Technique: Paired axial CT (left) and PSMA PET (right), [18F]PSMA-1007 tracer. slice 306 of 391. PET matrix 200×200, 4.1 mm in-plane voxel size.
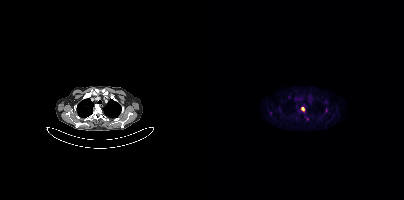
Findings: Coordinates are pixels of the whole 404×200 image, on the PET (right) panel. (showing 2 of 3 foci) Small PSMA-avid foci (2 to 4 PET voxels across) near (center x, center y): (302, 108), (270, 112).